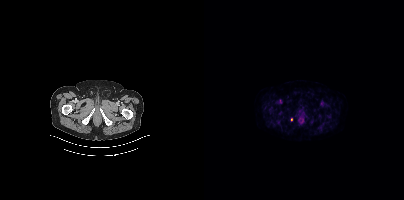
Left: CT. Right: PSMA PET, same axial level, 18F tracer. PET matrix 200×200, 4.1 mm in-plane voxel size. Coordinates are pixels of the whole 404×200 image, on the PET (right) panel. Small PSMA-avid focus (2 to 4 PET voxels across) near (center x, center y): (291, 119).